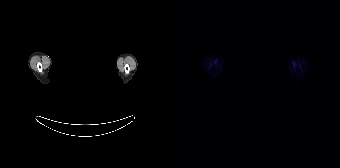
Findings: No tumor lesions annotated on this slice.
Technique: Paired axial CT (left) and PSMA PET (right), 18F-PSMA tracer. acquired on Siemens Biograph 64-4R TruePoint. PET matrix 168×168, 4.1 mm in-plane voxel size.
Note: A rectangular block over the head has been blanked out for de-identification.